Paired axial CT (left) and PSMA PET (right), 18F-PSMA tracer. A rectangular block over the head has been blanked out for de-identification.
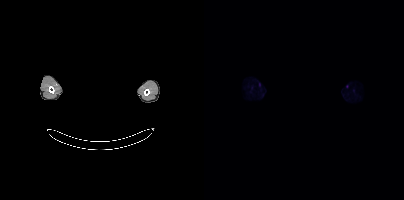
Negative for PSMA-avid disease on this slice.